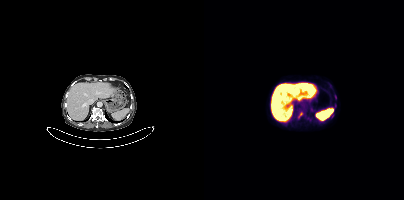
Coordinates are pixels of the whole 404×200 image, on the PET (right) panel. PSMA-avid tumor lesion bounding box (x0,y0,x1,y1): [298,112,302,117].